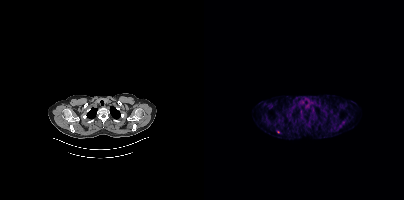
Coordinates are pixels of the whole 404×200 image, on the PET (right) panel. Small PSMA-avid focus (2 to 4 PET voxels across) near (center x, center y): (278, 131).